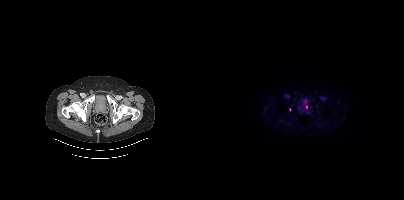
Coordinates are pixels of the whole 404×200 image, on the PET (right) panel. Small PSMA-avid foci (2 to 4 PET voxels across) near (center x, center y): (306, 106); (289, 109).